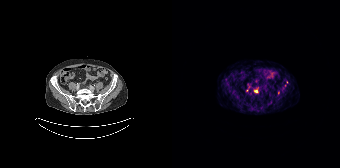
Coordinates are pixels of the whole 340×168 image, on the PET (right) panel. (showing 1 of 2 foci) Small PSMA-avid focus (2 to 4 PET voxels across) near (center x, center y): (255, 91).